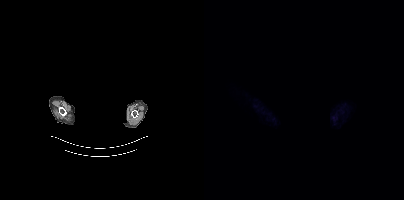
Negative for PSMA-avid disease on this slice.
modality: PSMA PET/CT | tracer: [18F]PSMA-1007 | view: axial | PET matrix: 200×200 | deidentification: head region blanked (face removed)